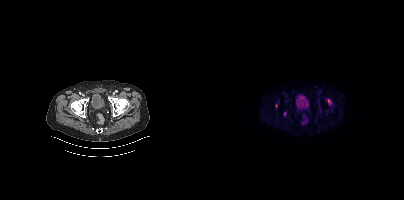
{"modality":"PSMA PET/CT","view":"axial","tracer":"[18F]PSMA-1007","image_size":[404,200],"boxes_on":"pet_panel","coord_format":"x0,y0,x1,y1","lesion_bboxes":[[328,99,330,104]],"small_foci_centers":[[284,113],[276,105]]}